- face de-identified by blanking a block of the head
- Paired axial CT (left) and PSMA PET (right), [18F]PSMA-1007 tracer
- slice 372 of 423
- PET matrix 200×200, 4.1 mm in-plane voxel size
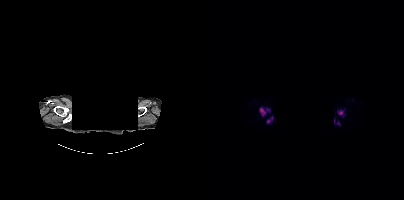
Findings: Coordinates are pixels of the whole 404×200 image, on the PET (right) panel. PSMA-avid tumor lesion bounding boxes (x1, y1, x2, y2): x1=259 y1=107 x2=270 y2=116; x1=266 y1=116 x2=273 y2=123; x1=338 y1=110 x2=343 y2=115. Small PSMA-avid focus (2 to 4 PET voxels across) near (center x, center y): (338, 123).